Technique: Two-panel axial: CT | PSMA PET, 18F-PSMA tracer. PET matrix 200×200, 4.1 mm in-plane voxel size.
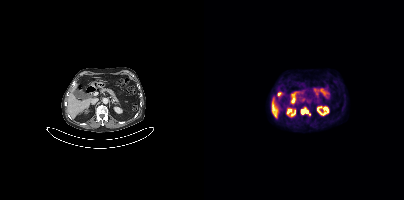
Findings: Coordinates are pixels of the whole 404×200 image, on the PET (right) panel. PSMA-avid tumor lesion bounding box (x1, y1, x2, y2): x1=301 y1=108 x2=310 y2=115.